- Left: CT. Right: PSMA PET, same axial level, [18F]PSMA-1007 tracer
- slice 180 of 407
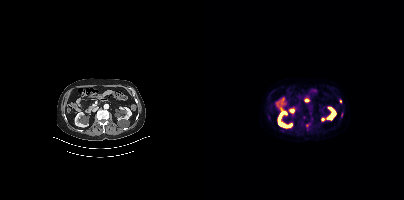
Findings: Coordinates are pixels of the whole 404×200 image, on the PET (right) panel. (showing 2 of 4 foci) PSMA-avid tumor lesion bounding box (x0,y0,x1,y1): [306,125,308,130]. Small PSMA-avid focus (2 to 4 PET voxels across) near (center x, center y): (340, 101).